Technique: Two-panel axial: CT | PSMA PET, 18F-PSMA tracer. acquired on Siemens Biograph mCT Flow 20. slice position z = -1596 mm. PET matrix 200×200, 4.1 mm in-plane voxel size.
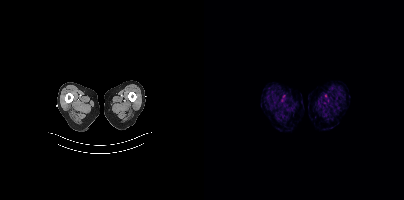
Findings: This slice has no annotated PSMA-avid lesion.